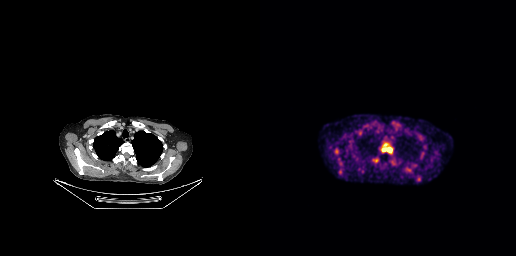
Findings: Coordinates are pixels of the whole 516×256 image, on the PET (right) panel. PSMA-avid tumor lesion bounding boxes (x0,y0,x1,y1): [382,143,392,152]; [335,149,338,153].
Technique: Left: CT. Right: PSMA PET, same axial level, 18F-PSMA tracer. slice 215 of 263.